Technique: Left: CT. Right: PSMA PET, same axial level, 68Ga-PSMA tracer. slice 109 of 165.
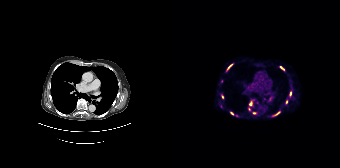
Findings: Coordinates are pixels of the whole 340×168 image, on the PET (right) panel. (showing 10 of 12 foci) PSMA-avid tumor lesion bounding boxes (x1, y1, x2, y2): x1=227 y1=64 x2=232 y2=69 | x1=280 y1=66 x2=284 y2=69 | x1=274 y1=112 x2=279 y2=115. Small PSMA-avid foci (2 to 4 PET voxels across) near (center x, center y): (250, 103) | (231, 113) | (290, 93) | (286, 101) | (236, 115) | (222, 97) | (221, 81).